modality: PSMA PET/CT | tracer: 18F | view: axial | PET matrix: 256×256
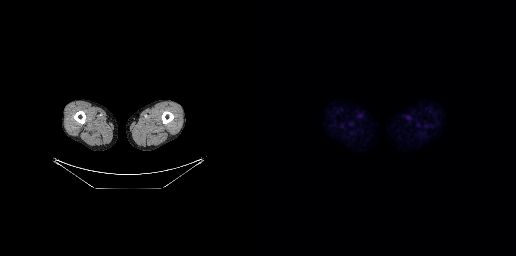
No PSMA-avid tumor lesions on this slice.